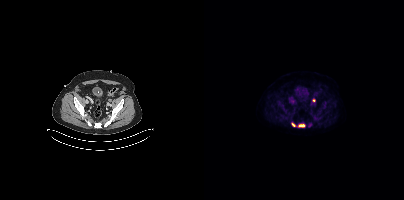
Paired axial CT (left) and PSMA PET (right), 18F-PSMA tracer. Slice position z = -1386 mm. PET matrix 200×200, 4.1 mm in-plane voxel size. Coordinates are pixels of the whole 404×200 image, on the PET (right) panel. PSMA-avid tumor lesion bounding boxes (x1, y1, x2, y2): x1=298 y1=124 x2=305 y2=127; x1=291 y1=123 x2=295 y2=126. Small PSMA-avid focus (2 to 4 PET voxels across) near (center x, center y): (313, 100).